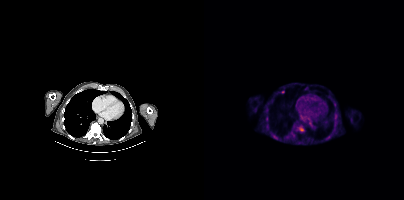
Coordinates are pixels of the whole 404×200 image, on the PET (right) panel. (showing 4 of 5 foci) PSMA-avid tumor lesion bounding box (x1, y1, x2, y2): x1=298 y1=126 x2=304 y2=131. Small PSMA-avid foci (2 to 4 PET voxels across) near (center x, center y): (334, 104) | (299, 142) | (335, 117). Paired axial CT (left) and PSMA PET (right), 18F-PSMA tracer. PET matrix 200×200, 4.1 mm in-plane voxel size.